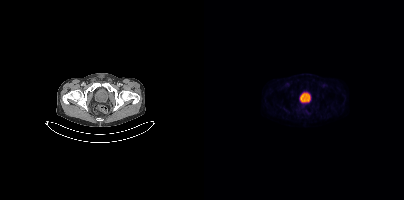
Negative for PSMA-avid disease on this slice.